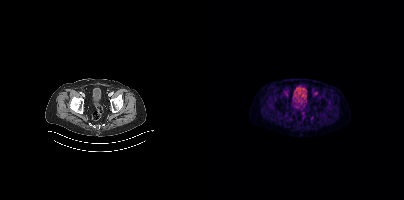
- Two-panel axial: CT | PSMA PET, 18F tracer
- slice 88 of 429
- PET matrix 200×200, 4.1 mm in-plane voxel size
Findings: This slice has no annotated PSMA-avid lesion.